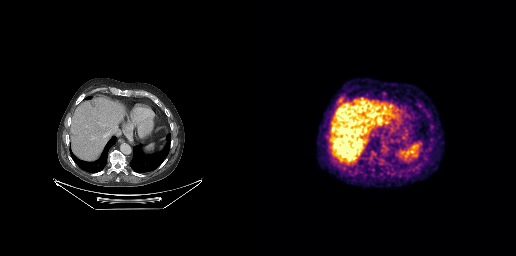
Negative for PSMA-avid disease on this slice.